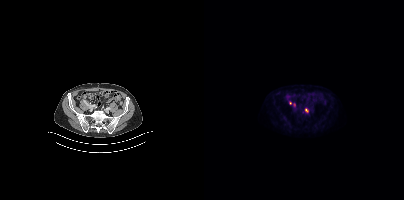
Coordinates are pixels of the whole 404×200 image, on the PET (right) panel. (showing 2 of 3 foci) Small PSMA-avid foci (2 to 4 PET voxels across) near (center x, center y): (294, 104) (306, 110).